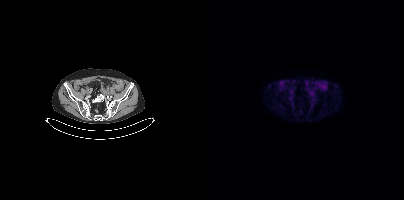
Negative for PSMA-avid disease on this slice.
modality: PSMA PET/CT | tracer: 18F-PSMA | view: axial | PET matrix: 200×200